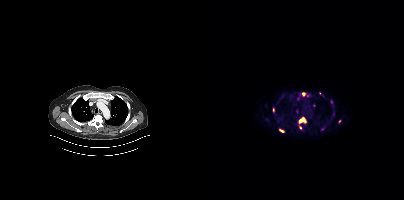
- Two-panel axial: CT | PSMA PET, 18F-PSMA tracer
- slice position z = -1079 mm
Findings: Coordinates are pixels of the whole 404×200 image, on the PET (right) panel. (showing 8 of 9 foci) PSMA-avid tumor lesion bounding boxes (x1, y1, x2, y2): x1=298 y1=117 x2=306 y2=123; x1=279 y1=129 x2=284 y2=132; x1=330 y1=100 x2=333 y2=105; x1=302 y1=92 x2=305 y2=96; x1=319 y1=92 x2=323 y2=96. Small PSMA-avid foci (2 to 4 PET voxels across) near (center x, center y): (300, 127); (273, 109); (339, 121).